modality: PSMA PET/CT | tracer: 18F | view: axial
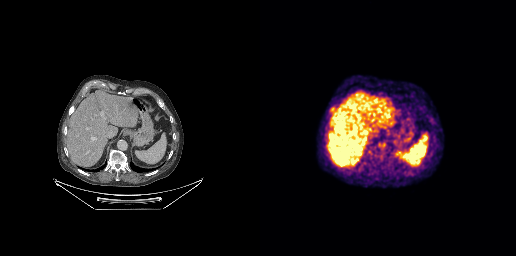
Coordinates are pixels of the whole 516×256 image, on the PET (right) panel. Small PSMA-avid focus (2 to 4 PET voxels across) near (center x, center y): (330, 108).